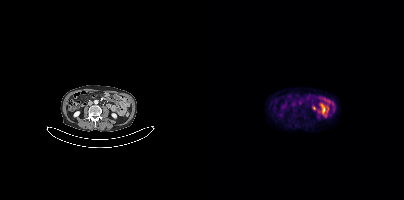
No PSMA-avid tumor lesions on this slice.
modality: PSMA PET/CT | tracer: [18F]PSMA-1007 | view: axial